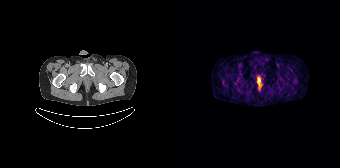
Left: CT. Right: PSMA PET, same axial level, [68Ga]Ga-PSMA-11 tracer. Acquired on Siemens Biograph 64-4R TruePoint. Slice 44 of 195. Coordinates are pixels of the whole 340×168 image, on the PET (right) panel. Small PSMA-avid focus (2 to 4 PET voxels across) near (center x, center y): (259, 79).